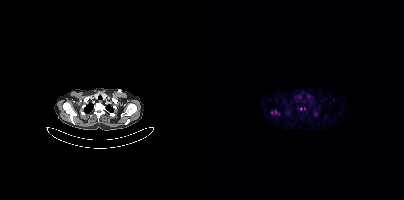
modality: PSMA PET/CT | tracer: 18F-PSMA | view: axial
Coordinates are pixels of the whole 404×200 image, on the PET (right) panel. (showing 1 of 4 foci) Small PSMA-avid focus (2 to 4 PET voxels across) near (center x, center y): (275, 112).